Two-panel axial: CT | PSMA PET, 18F-PSMA tracer. Acquired on Siemens Biograph mCT Flow 20. Slice 207 of 421. PET matrix 200×200, 4.1 mm in-plane voxel size.
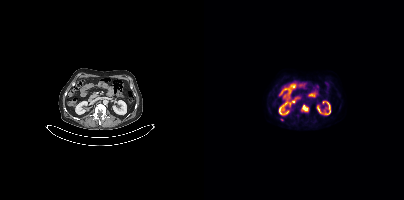
Coordinates are pixels of the whole 404×200 image, on the PET (right) panel. PSMA-avid tumor lesion bounding box (x0,y0,x1,y1): [302,105,308,111]. Small PSMA-avid focus (2 to 4 PET voxels across) near (center x, center y): (282, 119).